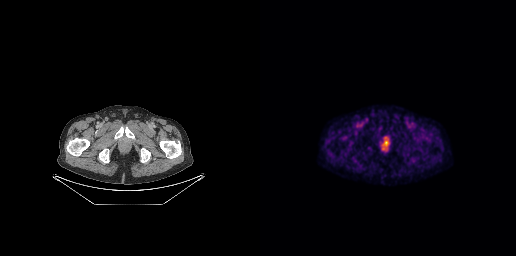
{"modality":"PSMA PET/CT","view":"axial","tracer":"18F","image_size":[516,256],"boxes_on":"pet_panel","coord_format":"x0,y0,x1,y1","lesion_bboxes":[[386,140,389,144]]}